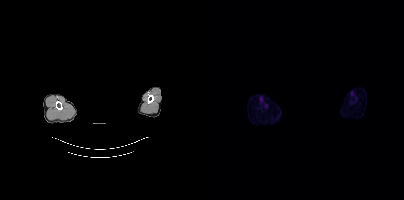
{"modality":"PSMA PET/CT","view":"axial","tracer":"[18F]PSMA-1007","image_size":[404,200],"boxes_on":"pet_panel","coord_format":"x0,y0,x1,y1","psma_avid_lesions":false,"deidentification":"privacy mask over head"}